redaction: head region blanked (face removed) | modality: PSMA PET/CT | tracer: [18F]PSMA-1007 | view: axial
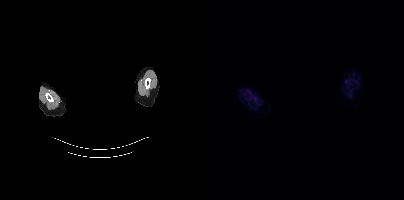
No tumor lesions annotated on this slice.